Left: CT. Right: PSMA PET, same axial level, 18F-PSMA tracer. PET matrix 200×200, 4.1 mm in-plane voxel size.
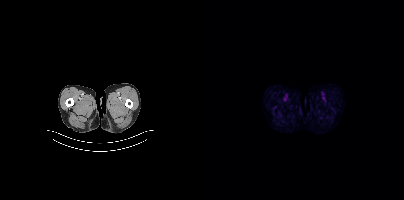
No PSMA-avid tumor lesions on this slice.